Left: CT. Right: PSMA PET, same axial level, 18F-PSMA tracer. Acquired on Siemens Biograph 64-4R TruePoint. Slice 95 of 165.
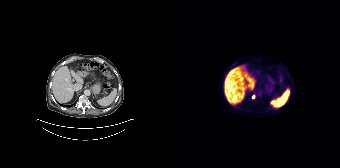
Coordinates are pixels of the whole 340×168 image, on the PET (right) panel. Small PSMA-avid focus (2 to 4 PET voxels across) near (center x, center y): (253, 96).